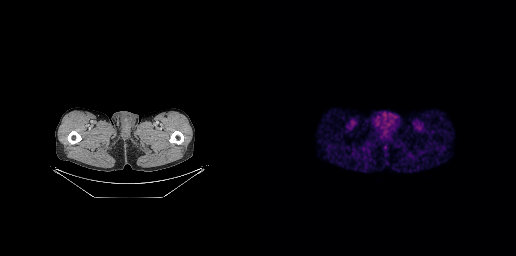
Findings: Negative for PSMA-avid disease on this slice.
Technique: Two-panel axial: CT | PSMA PET, [68Ga]Ga-PSMA-11 tracer. acquired on GE Discovery 690.